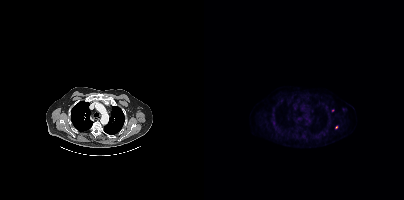
Left: CT. Right: PSMA PET, same axial level, [18F]PSMA-1007 tracer. Acquired on Siemens Biograph mCT Flow 20. Coordinates are pixels of the whole 404×200 image, on the PET (right) panel. Small PSMA-avid foci (2 to 4 PET voxels across) near (center x, center y): (336, 127) / (332, 110).